Two-panel axial: CT | PSMA PET, 18F tracer. Acquired on Siemens Biograph mCT Flow 20. PET matrix 200×200, 4.1 mm in-plane voxel size.
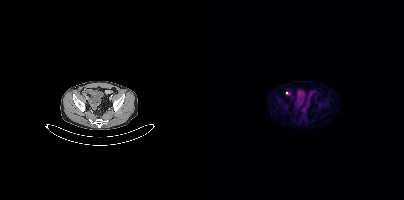
Coordinates are pixels of the whole 404×200 image, on the PET (right) panel. Small PSMA-avid focus (2 to 4 PET voxels across) near (center x, center y): (286, 93).